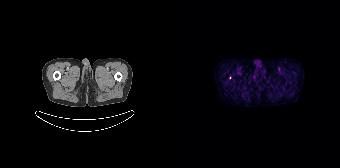
modality: PSMA PET/CT | tracer: 68Ga | view: axial
Only PSMA-avid lesion pieces thinner than 2 PET voxels on this slice (not listed).